A rectangular region was set to black for de-identification.
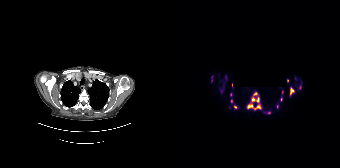
Coordinates are pixels of the whole 340×168 image, on the PET (right) panel. (showing 10 of 14 foci) PSMA-avid tumor lesion bounding boxes (x0,y0,x1,y1): [247,92,261,109] [290,87,294,95] [220,85,223,92]. Small PSMA-avid foci (2 to 4 PET voxels across) near (center x, center y): (235, 107) (281, 99) (231, 101) (269, 112) (287, 80) (282, 92) (230, 94).